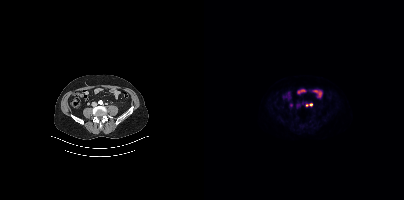
Coordinates are pixels of the whole 404×200 image, on the PET (right) panel. PSMA-avid tumor lesion bounding box (x1, y1, x2, y2): x1=306 y1=103 x2=312 y2=106.